- Two-panel axial: CT | PSMA PET, [68Ga]Ga-PSMA-11 tracer
- acquired on GE Discovery 690
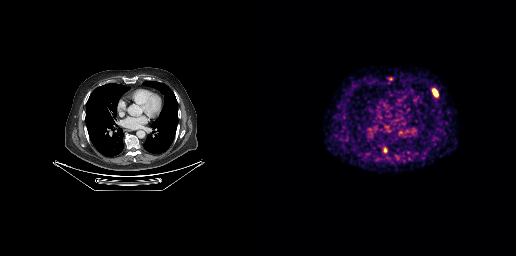
Findings: Coordinates are pixels of the whole 516×256 image, on the PET (right) panel. (showing 1 of 2 foci) PSMA-avid tumor lesion bounding box (x1, y1, x2, y2): x1=433 y1=89 x2=437 y2=96.